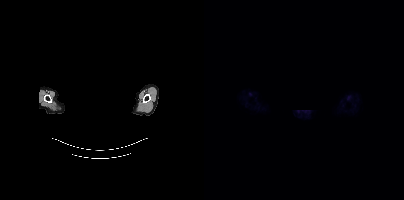
- Two-panel axial: CT | PSMA PET, 68Ga tracer
- slice position z = -900 mm
- PET matrix 200×200, 4.1 mm in-plane voxel size
- de-identified by setting a box covering the face to black before release
Findings: Negative for PSMA-avid disease on this slice.